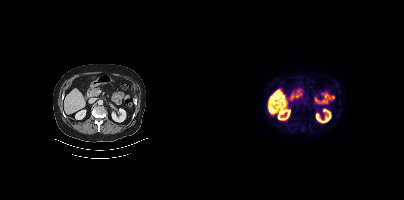
modality: PSMA PET/CT | tracer: 18F-PSMA | view: axial | PET matrix: 200×200
Coordinates are pixels of the whole 404×200 image, on the PET (right) panel. Small PSMA-avid focus (2 to 4 PET voxels across) near (center x, center y): (302, 126).